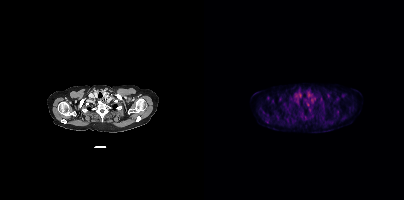
Two-panel axial: CT | PSMA PET, [18F]PSMA-1007 tracer. Slice 349 of 429. No tumor lesions annotated on this slice.